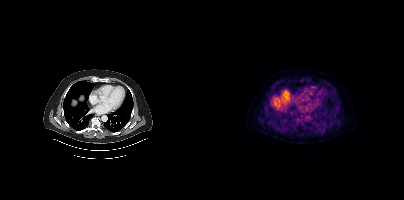
This slice has no annotated PSMA-avid lesion.